Technique: Two-panel axial: CT | PSMA PET, 18F tracer. slice position z = -1116 mm. PET matrix 168×168, 4.1 mm in-plane voxel size.
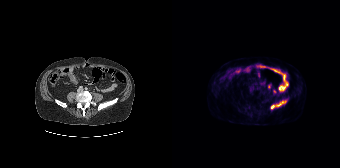
Findings: Coordinates are pixels of the whole 340×168 image, on the PET (right) panel. (showing 2 of 3 foci) PSMA-avid tumor lesion bounding box (x0,y0,x1,y1): [276,101,283,106]. Small PSMA-avid focus (2 to 4 PET voxels across) near (center x, center y): (272, 106).